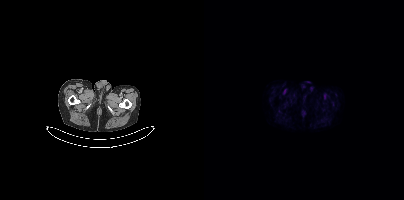
Two-panel axial: CT | PSMA PET, 18F tracer. Acquired on Siemens Biograph mCT Flow 20. PET matrix 200×200, 4.1 mm in-plane voxel size. No PSMA-avid tumor lesions on this slice.